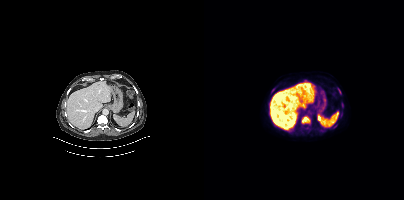
Two-panel axial: CT | PSMA PET, 18F tracer. Slice 206 of 395.
Coordinates are pixels of the whole 404×200 image, on the PET (right) panel. PSMA-avid tumor lesion bounding boxes (partial; 1 more focus not listed):
| # | x0 | y0 | x1 | y1 |
|---|---|---|---|---|
| 1 | 301 | 116 | 310 | 123 |
| 2 | 338 | 88 | 341 | 93 |
Small PSMA-avid focus (2 to 4 PET voxels across) near (center x, center y): (342, 106).